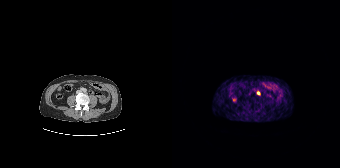
Coordinates are pixels of the whole 340×168 image, on the PET (right) panel. Small PSMA-avid focus (2 to 4 PET voxels across) near (center x, center y): (258, 93).
modality: PSMA PET/CT | tracer: [68Ga]Ga-PSMA-11 | view: axial